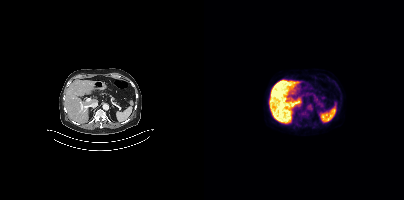
No tumor lesions annotated on this slice.